Two-panel axial: CT | PSMA PET, [68Ga]Ga-PSMA-11 tracer. Acquired on Siemens Biograph mCT Flow 20. Slice 49 of 397. PET matrix 200×200, 4.1 mm in-plane voxel size.
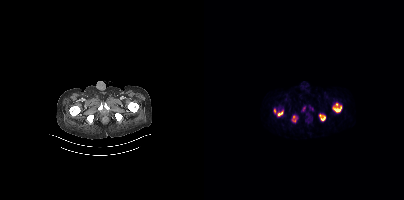
This slice has no annotated PSMA-avid lesion.